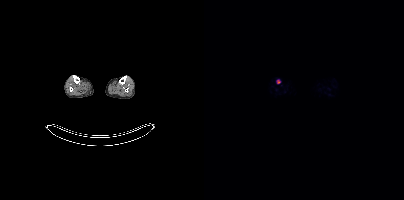
{"modality":"PSMA PET/CT","view":"axial","tracer":"18F-PSMA","image_size":[404,200],"boxes_on":"pet_panel","coord_format":"x0,y0,x1,y1","lesion_bboxes":[],"small_foci_centers":[[278,81]]}